modality: PSMA PET/CT | tracer: 18F | view: axial | PET matrix: 200×200
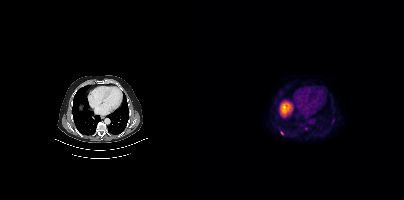
Coordinates are pixels of the whole 404×200 image, on the PET (right) panel. Small PSMA-avid focus (2 to 4 PET voxels across) near (center x, center y): (282, 132).